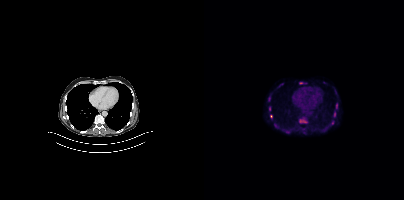
Coordinates are pixels of the whole 404×200 image, on the PET (right) panel. (showing 6 of 7 foci) PSMA-avid tumor lesion bounding boxes (x0, y0)-(x1, y1): (299, 117)-(307, 123) | (299, 82)-(306, 84) | (268, 97)-(270, 101) | (336, 103)-(337, 108) | (334, 112)-(335, 116). Small PSMA-avid focus (2 to 4 PET voxels across) near (center x, center y): (269, 106).